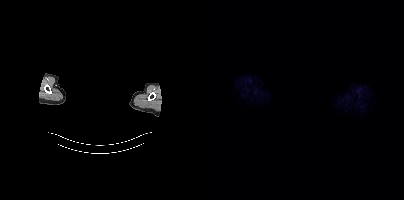
Paired axial CT (left) and PSMA PET (right), 18F-PSMA tracer. An anonymization step blacked out a rectangle over the head in this scan. This slice has no annotated PSMA-avid lesion.